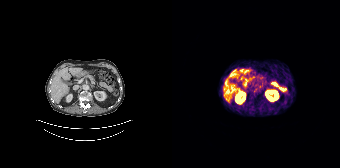
No PSMA-avid tumor lesions on this slice.